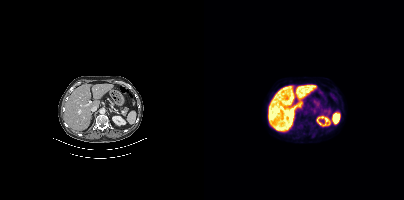
- Left: CT. Right: PSMA PET, same axial level, [18F]PSMA-1007 tracer
- PET matrix 200×200, 4.1 mm in-plane voxel size
Findings: No tumor lesions annotated on this slice.